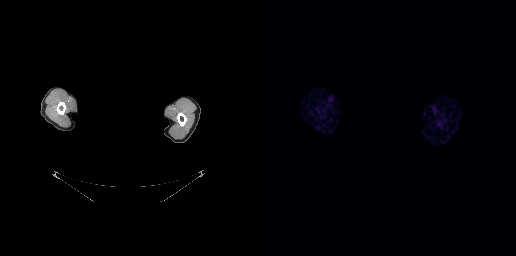
redaction: head region blanked (face removed) | modality: PSMA PET/CT | tracer: 18F-PSMA | view: axial
No PSMA-avid tumor lesions on this slice.